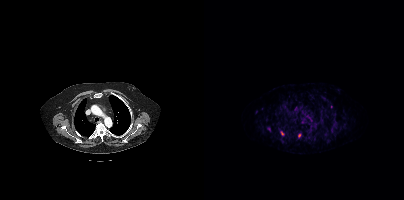
Coordinates are pixels of the whole 404×200 image, on the PET (right) panel. (showing 2 of 4 foci) PSMA-avid tumor lesion bounding boxes (x0,y0,x1,y1): [298,133,301,137], [281,131,283,135].